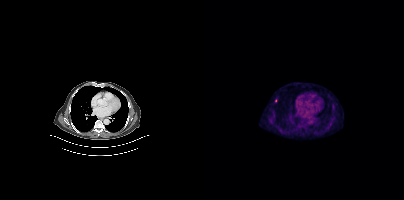
Coordinates are pixels of the whole 404×200 image, on the PET (right) panel. Small PSMA-avid focus (2 to 4 PET voxels across) near (center x, center y): (275, 100). Paired axial CT (left) and PSMA PET (right), 18F tracer. Slice 263 of 387.